modality: PSMA PET/CT | tracer: 18F-PSMA | view: axial | PET matrix: 200×200 | redaction: facial region redacted
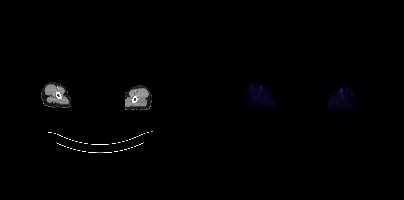
No PSMA-avid tumor lesions on this slice.